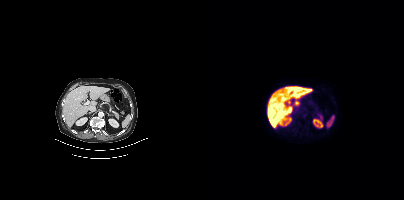
Paired axial CT (left) and PSMA PET (right), 18F tracer. No tumor lesions annotated on this slice.